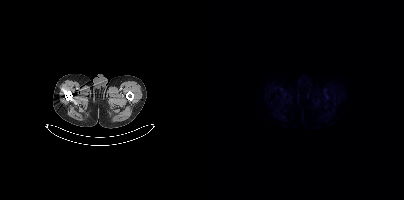
{"modality":"PSMA PET/CT","view":"axial","tracer":"18F-PSMA","image_size":[404,200],"boxes_on":"pet_panel","coord_format":"x0,y0,x1,y1","psma_avid_lesions":false}